Paired axial CT (left) and PSMA PET (right), [68Ga]Ga-PSMA-11 tracer. Acquired on Siemens Biograph mCT Flow 20. Slice 74 of 393.
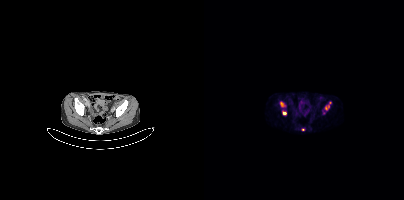
Coordinates are pixels of the whole 404×200 image, on the PET (right) panel. PSMA-avid tumor lesion bounding boxes:
| # | x0 | y0 | x1 | y1 |
|---|---|---|---|---|
| 1 | 325 | 102 | 331 | 110 |
| 2 | 280 | 102 | 285 | 106 |
Small PSMA-avid foci (2 to 4 PET voxels across) near (center x, center y): (284, 113); (303, 129).